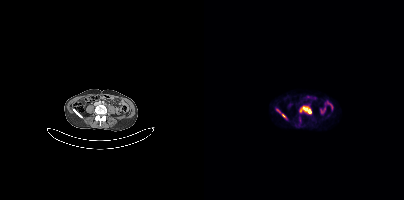
{"modality":"PSMA PET/CT","view":"axial","tracer":"[68Ga]Ga-PSMA-11","image_size":[404,200],"boxes_on":"pet_panel","coord_format":"x0,y0,x1,y1","lesion_bboxes":[[300,106,311,113]],"small_foci_centers":[[283,115],[278,110]]}